Paired axial CT (left) and PSMA PET (right), 18F tracer. Acquired on Siemens Biograph mCT Flow 20. PET matrix 200×200, 4.1 mm in-plane voxel size.
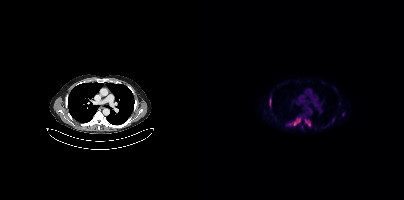
Coordinates are pixels of the whole 404×200 image, on the PET (right) panel. PSMA-avid tumor lesion bounding boxes:
| # | x0 | y0 | x1 | y1 |
|---|---|---|---|---|
| 1 | 293 | 118 | 300 | 125 |
| 2 | 269 | 98 | 271 | 106 |
| 3 | 305 | 120 | 310 | 125 |
Small PSMA-avid focus (2 to 4 PET voxels across) near (center x, center y): (343, 114).